Two-panel axial: CT | PSMA PET, 18F tracer. Slice 299 of 462.
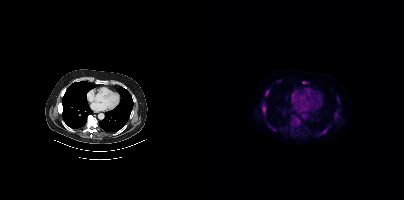
Coordinates are pixels of the whole 404×200 image, on the PET (right) panel. (showing 2 of 3 foci) PSMA-avid tumor lesion bounding boxes (x0, y0)-(x1, y1): (265, 90)-(269, 95) | (262, 105)-(266, 110).